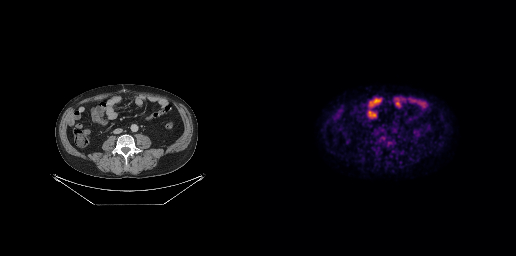
Left: CT. Right: PSMA PET, same axial level, 18F-PSMA tracer. Acquired on GE Discovery 690. Slice 115 of 263. This slice has no annotated PSMA-avid lesion.